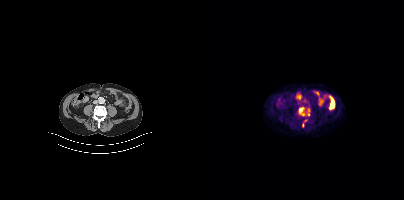
Coordinates are pixels of the whole 404×200 image, on the PET (right) panel. PSMA-avid tumor lesion bounding boxes (partial; 1 more focus not listed):
| # | x0 | y0 | x1 | y1 |
|---|---|---|---|---|
| 1 | 299 | 107 | 304 | 115 |
Small PSMA-avid foci (2 to 4 PET voxels across) near (center x, center y): (308, 114); (308, 109).
Two-panel axial: CT | PSMA PET, 18F tracer. Slice position z = -699 mm.